Left: CT. Right: PSMA PET, same axial level, 68Ga-PSMA tracer. PET matrix 200×200, 4.1 mm in-plane voxel size.
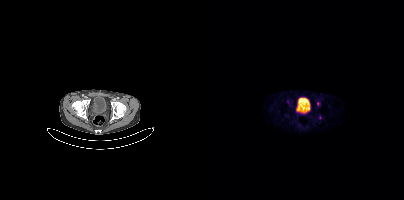
Only PSMA-avid lesion pieces thinner than 2 PET voxels on this slice (not listed).